- Two-panel axial: CT | PSMA PET, 18F-PSMA tracer
- acquired on GE Discovery 690
- PET matrix 256×256, 2.7 mm in-plane voxel size
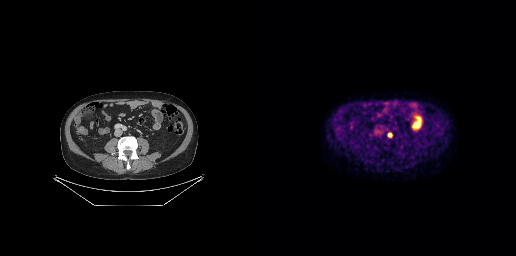
Findings: Coordinates are pixels of the whole 516×256 image, on the PET (right) panel. Small PSMA-avid focus (2 to 4 PET voxels across) near (center x, center y): (389, 134).